modality: PSMA PET/CT | tracer: 68Ga-PSMA | view: axial
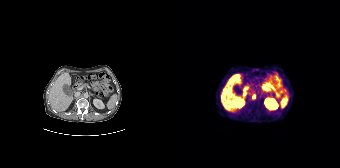
Coordinates are pixels of the whole 340×168 image, on the PET (right) panel. Small PSMA-avid focus (2 to 4 PET voxels across) near (center x, center y): (254, 96).